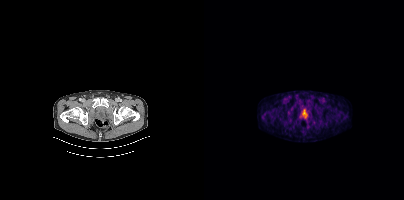
{"modality":"PSMA PET/CT","view":"axial","tracer":"[18F]PSMA-1007","image_size":[404,200],"boxes_on":"pet_panel","coord_format":"x0,y0,x1,y1","psma_avid_lesions":false}